Technique: Paired axial CT (left) and PSMA PET (right), 18F tracer. acquired on GE Discovery 690. slice 164 of 263. PET matrix 256×256, 2.7 mm in-plane voxel size.
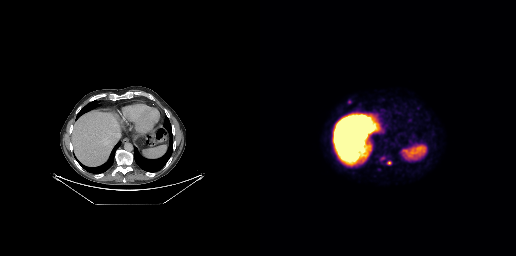
Findings: Coordinates are pixels of the whole 516×256 image, on the PET (right) panel. PSMA-avid tumor lesion bounding box (x0,y0,x1,y1): [387,161,391,164]. Small PSMA-avid foci (2 to 4 PET voxels across) near (center x, center y): (382, 158) (349, 101).